- Two-panel axial: CT | PSMA PET, 68Ga-PSMA tracer
- acquired on GE Discovery 690
- PET matrix 256×256, 2.7 mm in-plane voxel size
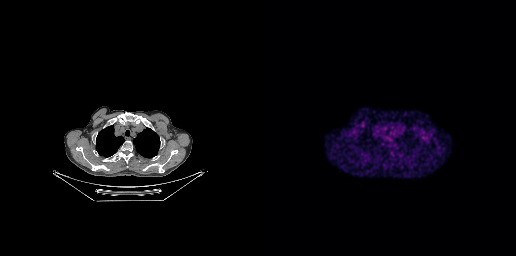
Findings: No PSMA-avid tumor lesions on this slice.